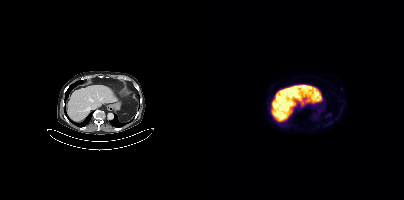
No tumor lesions annotated on this slice.